modality: PSMA PET/CT | tracer: [18F]PSMA-1007 | view: axial
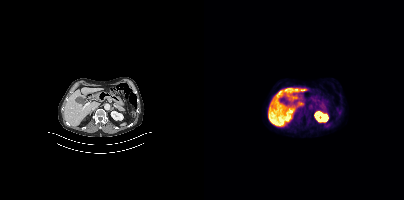
No tumor lesions annotated on this slice.